Paired axial CT (left) and PSMA PET (right), [68Ga]Ga-PSMA-11 tracer. Acquired on GE Discovery 690. Slice position z = -613 mm.
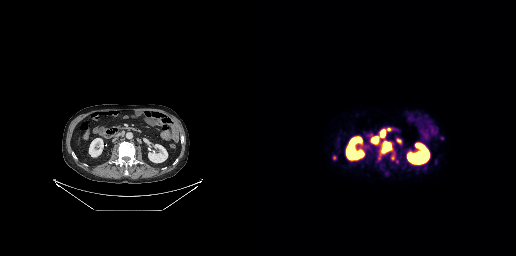
Coordinates are pixels of the whole 516×256 image, on the PET (right) panel. (showing 7 of 8 foci) PSMA-avid tumor lesion bounding boxes (x0,y0,x1,y1): [380,142,390,154], [372,137,377,143], [391,155,394,160], [381,131,384,136], [397,139,401,142]. Small PSMA-avid foci (2 to 4 PET voxels across) near (center x, center y): (389, 129), (334, 157).